Left: CT. Right: PSMA PET, same axial level, [18F]PSMA-1007 tracer. Acquired on Siemens Biograph mCT Flow 20.
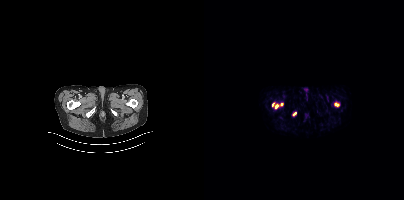
Coordinates are pixels of the whole 404×200 image, on the PET (right) panel. PSMA-avid tumor lesion bounding boxes (x0, y0)-(x1, y1): (272, 102)-(282, 108); (335, 103)-(339, 106). Small PSMA-avid focus (2 to 4 PET voxels across) near (center x, center y): (294, 113).